Paired axial CT (left) and PSMA PET (right), [18F]PSMA-1007 tracer. Acquired on Siemens Biograph mCT Flow 20. Slice position z = -1152 mm. PET matrix 200×200, 4.1 mm in-plane voxel size.
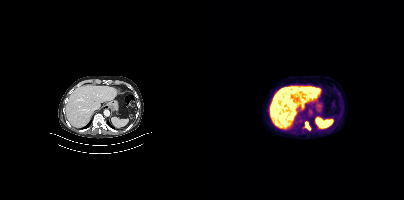
Coordinates are pixels of the whole 404×200 image, on the PET (right) panel. PSMA-avid tumor lesion bounding box (x1, y1, x2, y2): x1=305 y1=122 x2=310 y2=129.